Left: CT. Right: PSMA PET, same axial level, [18F]PSMA-1007 tracer. Slice 283 of 393.
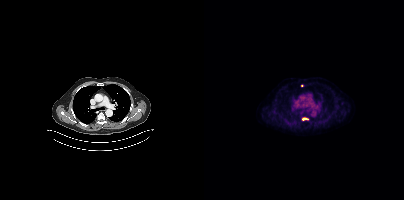
Coordinates are pixels of the whole 404×200 image, on the PET (right) panel. PSMA-avid tumor lesion bounding boxes:
| # | x0 | y0 | x1 | y1 |
|---|---|---|---|---|
| 1 | 302 | 118 | 307 | 119 |
Small PSMA-avid focus (2 to 4 PET voxels across) near (center x, center y): (302, 85).